Technique: Left: CT. Right: PSMA PET, same axial level, 18F tracer. slice position z = -1366 mm. PET matrix 200×200, 4.1 mm in-plane voxel size.
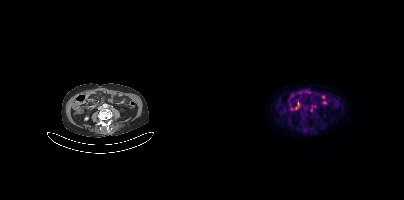
Findings: Coordinates are pixels of the whole 404×200 image, on the PET (right) panel. PSMA-avid tumor lesion bounding box (x0,y0,x1,y1): [310,104,316,112].